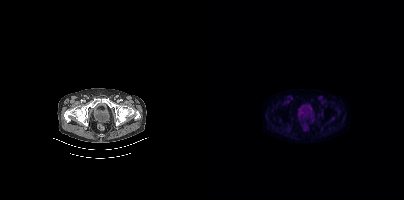
Findings: No tumor lesions annotated on this slice.
- Left: CT. Right: PSMA PET, same axial level, 18F tracer
- PET matrix 200×200, 4.1 mm in-plane voxel size